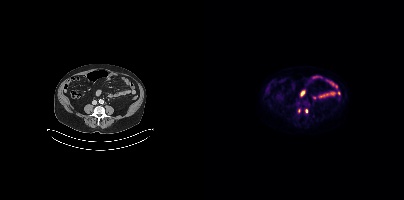
{"modality":"PSMA PET/CT","view":"axial","tracer":"[18F]PSMA-1007","image_size":[404,200],"boxes_on":"pet_panel","coord_format":"x0,y0,x1,y1","lesion_bboxes":[],"small_foci_centers":[[306,110],[299,110]]}